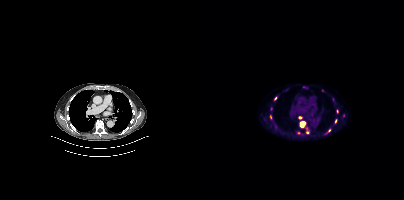
Technique: Paired axial CT (left) and PSMA PET (right), [18F]PSMA-1007 tracer. PET matrix 200×200, 4.1 mm in-plane voxel size.
Findings: Coordinates are pixels of the whole 404×200 image, on the PET (right) panel. (showing 7 of 11 foci) PSMA-avid tumor lesion bounding boxes (x1, y1, x2, y2): x1=300 y1=122 x2=305 y2=127; x1=335 y1=119 x2=336 y2=123. Small PSMA-avid foci (2 to 4 PET voxels across) near (center x, center y): (270, 116); (300, 117); (337, 111); (329, 130); (275, 98).